Technique: Left: CT. Right: PSMA PET, same axial level, [18F]PSMA-1007 tracer. acquired on Siemens Biograph mCT Flow 20. slice position z = -1323 mm. PET matrix 200×200, 4.1 mm in-plane voxel size.
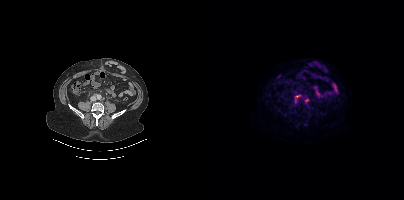
Findings: Coordinates are pixels of the whole 404×200 image, on the PET (right) panel. (showing 2 of 3 foci) Small PSMA-avid foci (2 to 4 PET voxels across) near (center x, center y): (295, 102); (307, 101).